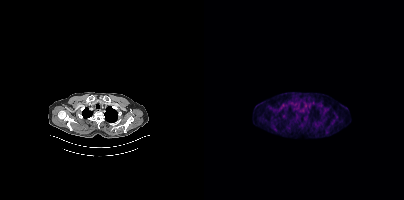
{"modality":"PSMA PET/CT","view":"axial","tracer":"18F","image_size":[404,200],"boxes_on":"pet_panel","coord_format":"x0,y0,x1,y1","psma_avid_lesions":false}